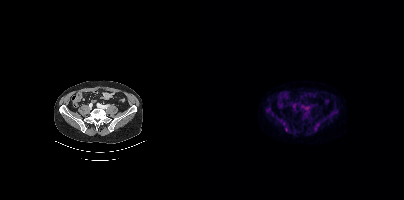
No tumor lesions annotated on this slice. Paired axial CT (left) and PSMA PET (right), 18F tracer. Acquired on Siemens Biograph mCT Flow 20. PET matrix 200×200, 4.1 mm in-plane voxel size.